Left: CT. Right: PSMA PET, same axial level, 18F-PSMA tracer. Slice 58 of 413. PET matrix 200×200, 4.1 mm in-plane voxel size.
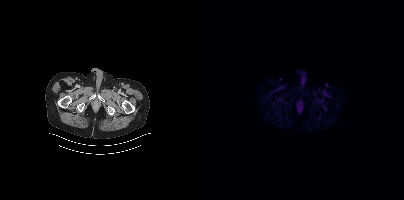
No PSMA-avid tumor lesions on this slice.